Privacy masking over the head, with the pixels inside a rectangle set to black.
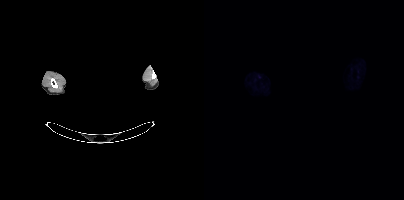
This slice has no annotated PSMA-avid lesion.